Two-panel axial: CT | PSMA PET, 18F tracer. Acquired on GE Discovery 690. Slice 77 of 263.
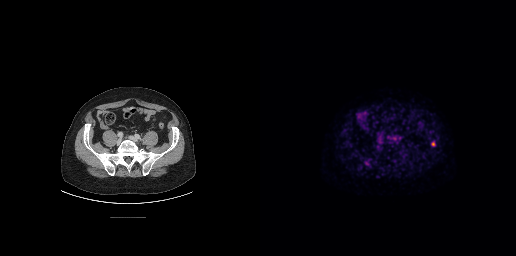
Coordinates are pixels of the whole 516×256 image, on the PET (right) panel. PSMA-avid tumor lesion bounding box (x0, y0)-(x1, y1): (431, 141)-(435, 146). Small PSMA-avid focus (2 to 4 PET voxels across) near (center x, center y): (394, 138).